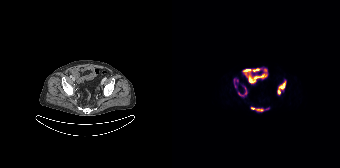
{"modality":"PSMA PET/CT","view":"axial","tracer":"18F-PSMA","image_size":[340,168],"boxes_on":"pet_panel","coord_format":"x0,y0,x1,y1","lesion_bboxes":[[277,80,286,94],[251,107,268,111],[238,87,247,96],[234,79,236,87]],"small_foci_centers":[[237,80]]}